- Left: CT. Right: PSMA PET, same axial level, [68Ga]Ga-PSMA-11 tracer
- acquired on GE Discovery 690
- PET matrix 256×256, 2.7 mm in-plane voxel size
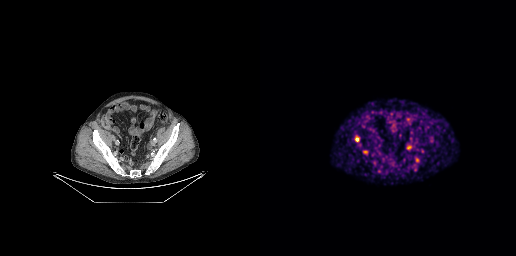
Findings: Coordinates are pixels of the whole 516×256 image, on the PET (right) panel. PSMA-avid tumor lesion bounding box (x0, y0)-(x1, y1): (363, 150)-(368, 154). Small PSMA-avid focus (2 to 4 PET voxels across) near (center x, center y): (356, 139).